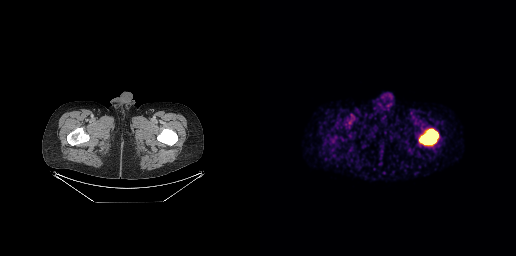
Coordinates are pixels of the whole 516×256 image, on the PET (right) panel. PSMA-avid tumor lesion bounding box (x0,y0,x1,y1): [419,129,438,144].